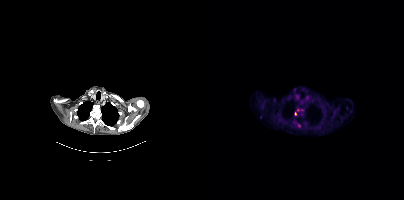
Coordinates are pixels of the whole 404×200 image, on the PET (right) panel. (showing 3 of 5 foci) Small PSMA-avid foci (2 to 4 PET voxels across) near (center x, center y): (295, 113); (299, 125); (297, 109).